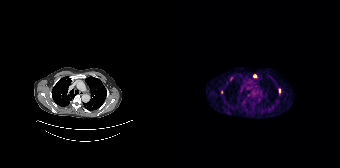
- Paired axial CT (left) and PSMA PET (right), 68Ga-PSMA tracer
- slice position z = -440 mm
Findings: Coordinates are pixels of the whole 340×168 image, on the PET (right) panel. Small PSMA-avid foci (2 to 4 PET voxels across) near (center x, center y): (279, 90); (221, 92); (255, 75).